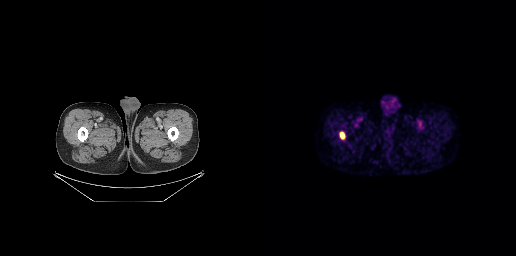
modality: PSMA PET/CT | tracer: [18F]PSMA-1007 | view: axial | PET matrix: 256×256
Coordinates are pixels of the whole 516×256 image, on the PET (right) panel. PSMA-avid tumor lesion bounding box (x0,y0,x1,y1): [340,132,344,138].